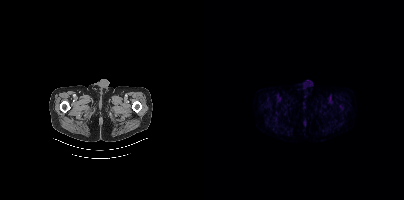
{"modality":"PSMA PET/CT","view":"axial","tracer":"18F","image_size":[404,200],"boxes_on":"pet_panel","coord_format":"x0,y0,x1,y1","psma_avid_lesions":false}